- Paired axial CT (left) and PSMA PET (right), 18F tracer
- acquired on Siemens Biograph mCT Flow 20
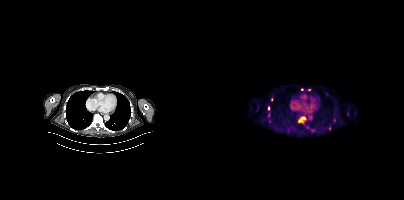
Findings: Coordinates are pixels of the whole 404×200 image, on the PET (right) panel. PSMA-avid tumor lesion bounding box (x0,y0,x1,y1): [268,113,269,117]. Small PSMA-avid foci (2 to 4 PET voxels across) near (center x, center y): (268, 108) (304, 117) (269, 121) (302, 89) (271, 99) (309, 89).